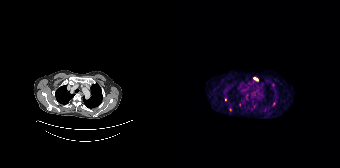
{"modality":"PSMA PET/CT","view":"axial","tracer":"68Ga-PSMA","image_size":[340,168],"boxes_on":"pet_panel","coord_format":"x0,y0,x1,y1","partial":true,"lesion_bboxes":[],"small_foci_centers":[[255,79],[273,84],[230,109],[225,99]]}